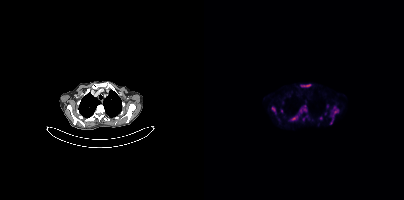
Two-panel axial: CT | PSMA PET, 18F-PSMA tracer. Acquired on Siemens Biograph mCT Flow 20. Slice 278 of 354.
Coordinates are pixels of the whole 404×200 image, on the PET (right) panel. PSMA-avid tumor lesion bounding boxes (partial; 4 more foci not listed):
| # | x0 | y0 | x1 | y1 |
|---|---|---|---|---|
| 1 | 332 | 107 | 338 | 116 |
| 2 | 301 | 84 | 310 | 86 |
| 3 | 291 | 116 | 297 | 120 |
| 4 | 272 | 107 | 275 | 111 |
| 5 | 330 | 119 | 333 | 123 |
Small PSMA-avid foci (2 to 4 PET voxels across) near (center x, center y): (305, 109); (300, 110); (281, 110); (320, 118).